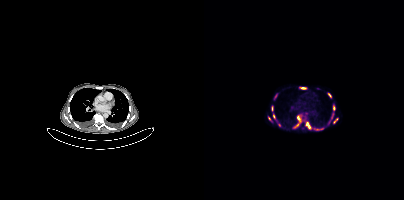
Coordinates are pixels of the whole 404×200 image, on the PET (right) panel. (showing 12 of 13 foci) PSMA-avid tumor lesion bounding boxes (x1, y1, x2, y2): x1=306 y1=122 x2=310 y2=128 | x1=297 y1=115 x2=301 y2=122 | x1=328 y1=93 x2=331 y2=97 | x1=333 y1=105 x2=334 y2=109 | x1=301 y1=87 x2=305 y2=88 | x1=334 y1=118 x2=337 y2=122 | x1=318 y1=128 x2=322 y2=129. Small PSMA-avid foci (2 to 4 PET voxels across) near (center x, center y): (279, 124) | (275, 97) | (296, 125) | (273, 115) | (269, 118).